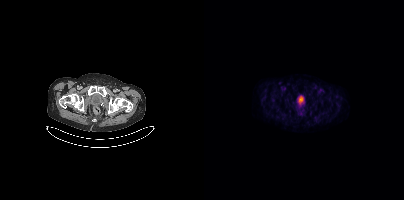
This slice has no annotated PSMA-avid lesion.